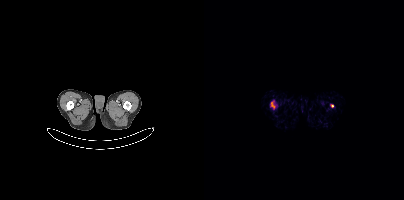
Findings: Coordinates are pixels of the whole 404×200 image, on the PET (right) panel. (showing 1 of 4 foci) Small PSMA-avid focus (2 to 4 PET voxels across) near (center x, center y): (332, 105).
Technique: Paired axial CT (left) and PSMA PET (right), 68Ga-PSMA tracer. slice 7 of 393. PET matrix 200×200, 4.1 mm in-plane voxel size.